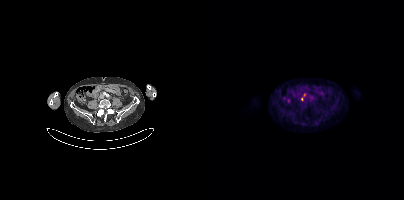
Technique: Left: CT. Right: PSMA PET, same axial level, 18F tracer. slice 135 of 417.
Findings: Coordinates are pixels of the whole 404×200 image, on the PET (right) panel. Small PSMA-avid foci (2 to 4 PET voxels across) near (center x, center y): (302, 98); (304, 94).